Technique: Left: CT. Right: PSMA PET, same axial level, [18F]PSMA-1007 tracer. slice position z = -856 mm. PET matrix 200×200, 4.1 mm in-plane voxel size.
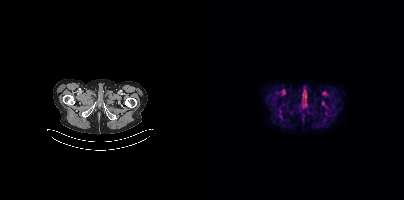
Findings: Negative for PSMA-avid disease on this slice.